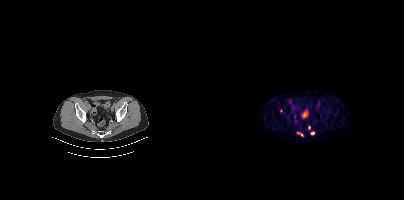
Coordinates are pixels of the whole 404×200 image, on the PET (right) panel. (showing 3 of 4 foci) PSMA-avid tumor lesion bounding box (x1, y1, x2, y2): x1=297 y1=132 x2=303 y2=136. Small PSMA-avid foci (2 to 4 PET voxels across) near (center x, center y): (312, 133); (309, 127).
modality: PSMA PET/CT | tracer: 68Ga | view: axial